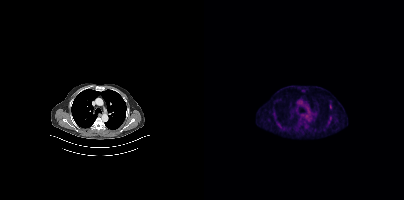
Coordinates are pixels of the whole 404×200 image, on the PET (right) panel. Small PSMA-avid focus (2 to 4 PET voxels across) near (center x, center y): (330, 106).